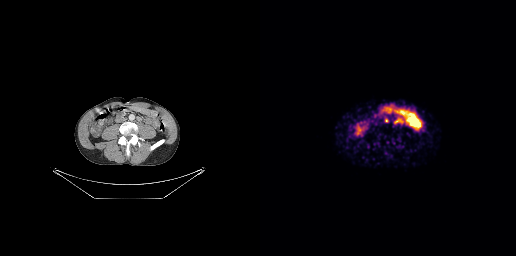
{"modality":"PSMA PET/CT","view":"axial","tracer":"68Ga-PSMA","image_size":[516,256],"boxes_on":"pet_panel","coord_format":"x0,y0,x1,y1","lesion_bboxes":[],"small_foci_centers":[[387,120]]}